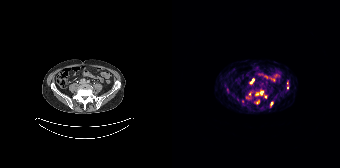
- Left: CT. Right: PSMA PET, same axial level, 68Ga tracer
- slice position z = -809 mm
- PET matrix 168×168, 4.1 mm in-plane voxel size
Findings: Coordinates are pixels of the whole 340×168 image, on the PET (right) panel. (showing 6 of 7 foci) PSMA-avid tumor lesion bounding box (x0,y0,x1,y1): [251,79,253,83]. Small PSMA-avid foci (2 to 4 PET voxels across) near (center x, center y): (261, 92), (265, 96), (257, 94), (242, 101), (249, 93).